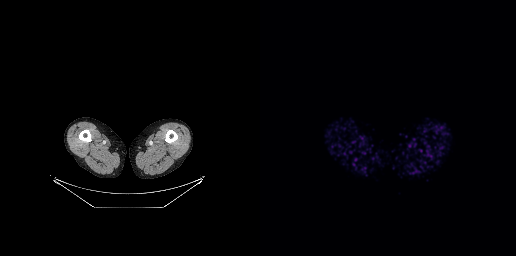
Negative for PSMA-avid disease on this slice.